modality: PSMA PET/CT | tracer: [18F]PSMA-1007 | view: axial | PET matrix: 200×200
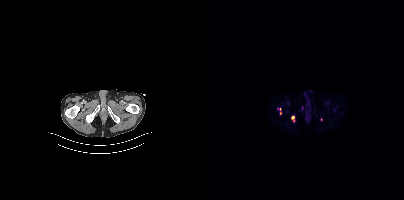
Coordinates are pixels of the whole 404×200 image, on the PET (right) panel. (showing 2 of 3 foci) Small PSMA-avid foci (2 to 4 PET voxels across) near (center x, center y): (292, 117); (280, 113).